modality: PSMA PET/CT | tracer: 18F-PSMA | view: axial
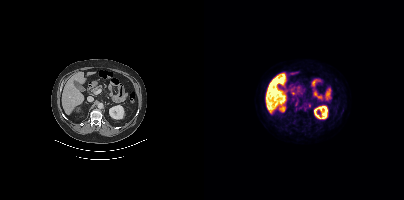
Coordinates are pixels of the whole 404×200 image, on the PET (right) panel. Small PSMA-avid foci (2 to 4 PET voxels across) near (center x, center y): (296, 103) / (309, 105) / (305, 109).